Two-panel axial: CT | PSMA PET, 18F tracer. PET matrix 200×200, 4.1 mm in-plane voxel size.
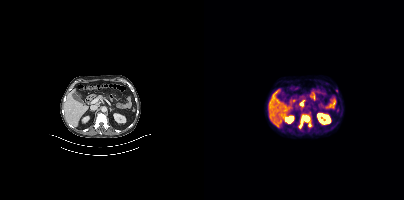
Coordinates are pixels of the whole 404×200 image, on the PET (right) panel. PSMA-avid tumor lesion bounding box (x1, y1, x2, y2): x1=298 y1=113 x2=312 y2=129.